Technique: Paired axial CT (left) and PSMA PET (right), [18F]PSMA-1007 tracer. acquired on Siemens Biograph mCT Flow 20. slice position z = -1332 mm.
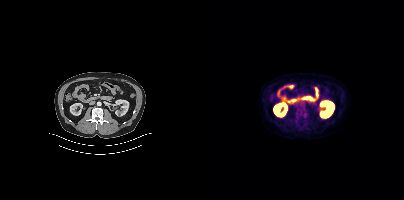
Findings: No PSMA-avid tumor lesions on this slice.